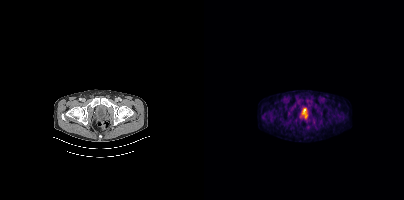
{"modality":"PSMA PET/CT","view":"axial","tracer":"[18F]PSMA-1007","image_size":[404,200],"boxes_on":"pet_panel","coord_format":"x0,y0,x1,y1","psma_avid_lesions":false}